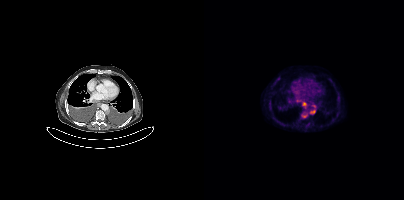
{"modality":"PSMA PET/CT","view":"axial","tracer":"18F-PSMA","image_size":[404,200],"boxes_on":"pet_panel","coord_format":"x0,y0,x1,y1","lesion_bboxes":[],"small_foci_centers":[[304,103]]}